Left: CT. Right: PSMA PET, same axial level, 68Ga tracer. Acquired on Siemens Biograph 64-4R TruePoint. Slice 51 of 195.
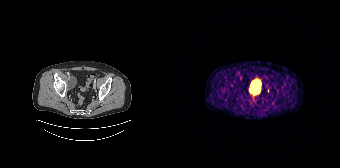
Only PSMA-avid lesion pieces thinner than 2 PET voxels on this slice (not listed).